modality: PSMA PET/CT | tracer: [18F]PSMA-1007 | view: axial | PET matrix: 200×200
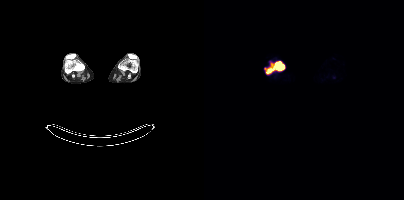
Coordinates are pixels of the whole 404×200 image, on the PET (right) panel. PSMA-avid tumor lesion bounding box (x0, y0)-(x1, y1): (264, 61)-(284, 73).